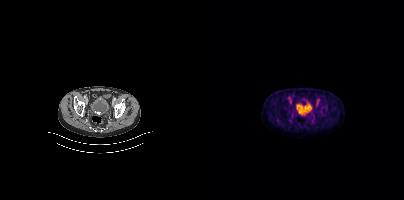
- Two-panel axial: CT | PSMA PET, 18F-PSMA tracer
- acquired on Siemens Biograph mCT Flow 20
Findings: No PSMA-avid tumor lesions on this slice.